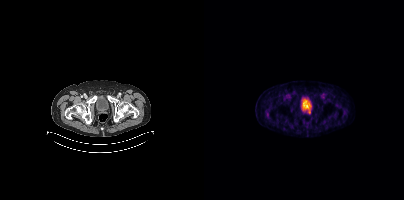
Coordinates are pixels of the whole 404×200 image, on the PET (right) panel. Small PSMA-avid focus (2 to 4 PET voxels across) near (center x, center y): (309, 112). Left: CT. Right: PSMA PET, same axial level, [68Ga]Ga-PSMA-11 tracer. PET matrix 200×200, 4.1 mm in-plane voxel size.